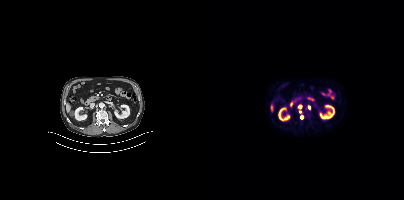
{"image_size":[404,200],"boxes_on":"pet_panel","coord_format":"x0,y0,x1,y1","lesion_bboxes":[],"small_foci_centers":[[300,107],[302,117],[309,107],[299,111]],"modality":"PSMA PET/CT","view":"axial","tracer":"18F"}